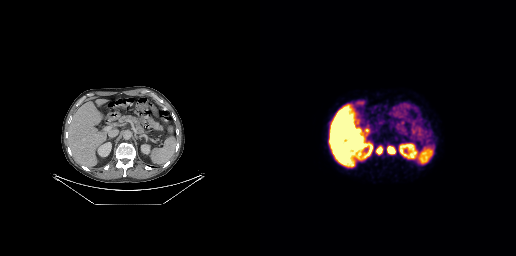
Findings: Coordinates are pixels of the whole 516×256 image, on the PET (right) panel. PSMA-avid tumor lesion bounding boxes (x0, y0)-(x1, y1): (386, 145)-(396, 154) | (375, 145)-(383, 155).
- Paired axial CT (left) and PSMA PET (right), 18F-PSMA tracer
- acquired on GE Discovery 690
- slice 142 of 263